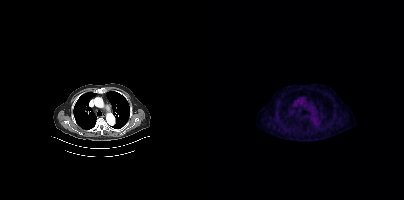
This slice has no annotated PSMA-avid lesion.